- Paired axial CT (left) and PSMA PET (right), 18F-PSMA tracer
- slice position z = -1360 mm
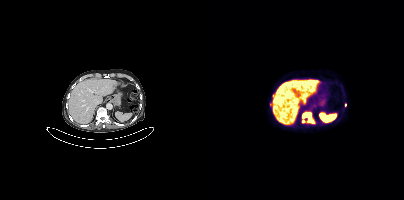
Findings: Coordinates are pixels of the whole 404×200 image, on the PET (right) panel. (showing 3 of 4 foci) PSMA-avid tumor lesion bounding box (x1, y1, x2, y2): x1=302 y1=112 x2=314 y2=123. Small PSMA-avid foci (2 to 4 PET voxels across) near (center x, center y): (271, 104) / (273, 96).